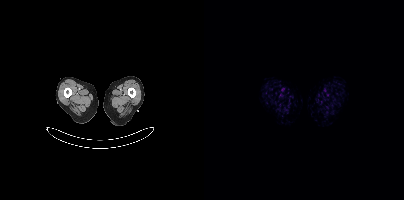
{"modality":"PSMA PET/CT","view":"axial","tracer":"18F","image_size":[404,200],"boxes_on":"pet_panel","coord_format":"x0,y0,x1,y1","psma_avid_lesions":false}